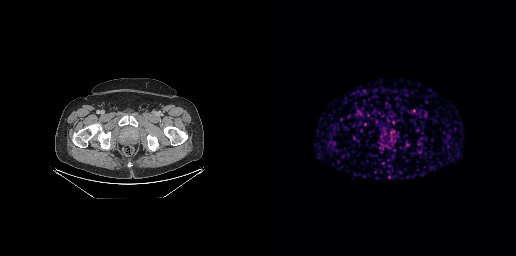
Technique: Two-panel axial: CT | PSMA PET, [68Ga]Ga-PSMA-11 tracer. acquired on GE Discovery 690. slice 77 of 299. PET matrix 256×256, 2.7 mm in-plane voxel size.
Findings: This slice has no annotated PSMA-avid lesion.